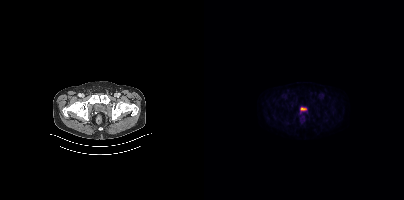
Coordinates are pixels of the whole 404×200 image, on the PET (right) panel. Small PSMA-avid focus (2 to 4 PET voxels across) near (center x, center y): (300, 113).